Technique: Paired axial CT (left) and PSMA PET (right), [18F]PSMA-1007 tracer. PET matrix 200×200, 4.1 mm in-plane voxel size.
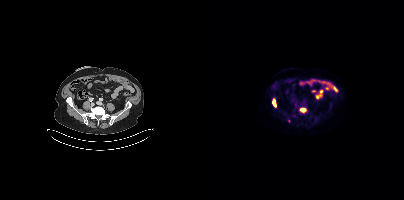
Findings: Coordinates are pixels of the whole 404×200 image, on the PET (right) panel. (showing 2 of 3 foci) PSMA-avid tumor lesion bounding boxes (x0,y0,x1,y1): [299,107,306,112], [272,98,276,107].